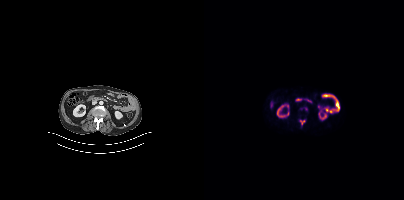
Technique: Paired axial CT (left) and PSMA PET (right), 18F tracer. slice 165 of 387. PET matrix 200×200, 4.1 mm in-plane voxel size.
Findings: Coordinates are pixels of the whole 404×200 image, on the PET (right) panel. PSMA-avid tumor lesion bounding box (x0, y0)-(x1, y1): (301, 120)-(304, 124).